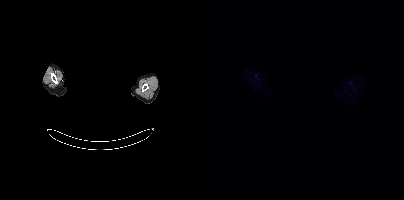
Privacy masking over the head, with the pixels inside a rectangle set to black. Paired axial CT (left) and PSMA PET (right), 18F-PSMA tracer. Slice 373 of 395. No PSMA-avid tumor lesions on this slice.